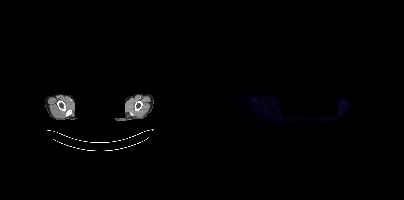
Two-panel axial: CT | PSMA PET, [18F]PSMA-1007 tracer. Slice 372 of 423. De-identified by setting a box covering the face to black before release. Negative for PSMA-avid disease on this slice.